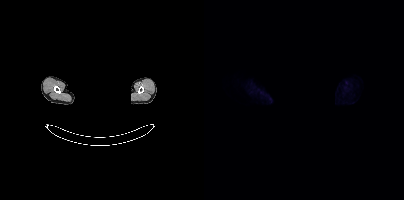
Left: CT. Right: PSMA PET, same axial level, 18F-PSMA tracer. Acquired on Siemens Biograph mCT Flow 20. Slice position z = -1040 mm. De-identified by setting a box covering the face to black before release. No PSMA-avid tumor lesions on this slice.